Paired axial CT (left) and PSMA PET (right), [68Ga]Ga-PSMA-11 tracer. Acquired on Siemens Biograph mCT Flow 20. Head region blanked for anonymization (face removed).
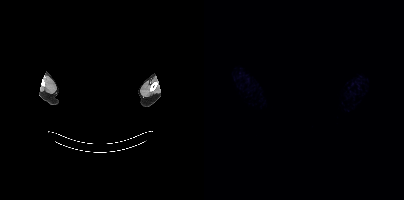
No PSMA-avid tumor lesions on this slice.